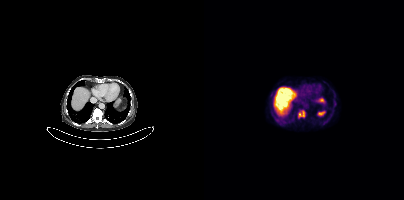
- Left: CT. Right: PSMA PET, same axial level, 18F-PSMA tracer
- slice 228 of 391
- PET matrix 200×200, 4.1 mm in-plane voxel size
Findings: Coordinates are pixels of the whole 404×200 image, on the PET (right) panel. PSMA-avid tumor lesion bounding box (x0,y0,x1,y1): [298,110,305,117].